- Left: CT. Right: PSMA PET, same axial level, [18F]PSMA-1007 tracer
- PET matrix 200×200, 4.1 mm in-plane voxel size
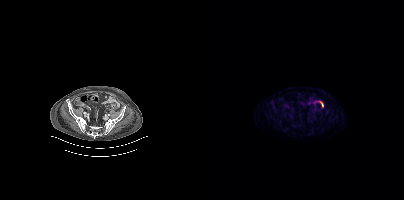
Findings: This slice has no annotated PSMA-avid lesion.